- Left: CT. Right: PSMA PET, same axial level, 68Ga tracer
- slice position z = -1168 mm
- PET matrix 168×168, 4.1 mm in-plane voxel size
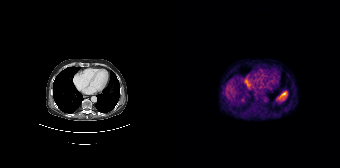
Findings: Negative for PSMA-avid disease on this slice.